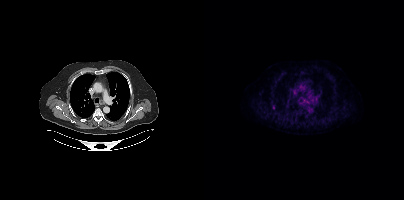
Paired axial CT (left) and PSMA PET (right), 18F tracer. Coordinates are pixels of the whole 404×200 image, on the PET (right) panel. Small PSMA-avid focus (2 to 4 PET voxels across) near (center x, center y): (274, 107).